Left: CT. Right: PSMA PET, same axial level, 18F tracer. Slice position z = -1046 mm.
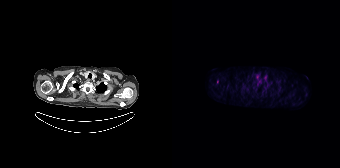
Coordinates are pixels of the whole 340×168 image, on the PET (right) panel. PSMA-avid tumor lesion bounding boxes:
| # | x0 | y0 | x1 | y1 |
|---|---|---|---|---|
| 1 | 216 | 79 | 218 | 83 |
Small PSMA-avid focus (2 to 4 PET voxels across) near (center x, center y): (258, 83).